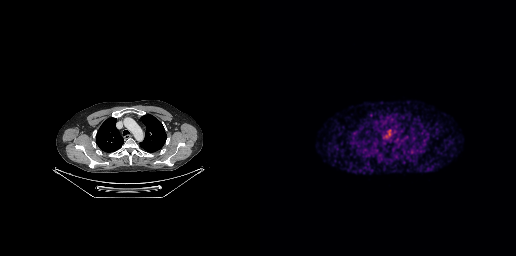
Technique: Two-panel axial: CT | PSMA PET, 68Ga tracer. acquired on GE Discovery 690.
Findings: Negative for PSMA-avid disease on this slice.